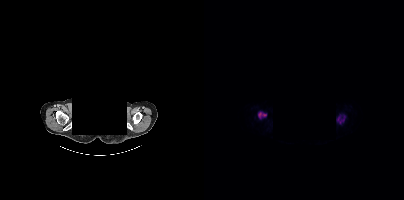
Left: CT. Right: PSMA PET, same axial level, 18F-PSMA tracer. Slice position z = -362 mm. PET matrix 200×200, 4.1 mm in-plane voxel size. A rectangular block over the head has been blanked out for de-identification. Coordinates are pixels of the whole 404×200 image, on the PET (right) panel. PSMA-avid tumor lesion bounding boxes (x1, y1, x2, y2): x1=258 y1=112 x2=266 y2=118 / x1=337 y1=116 x2=345 y2=123.